Paired axial CT (left) and PSMA PET (right), [18F]PSMA-1007 tracer. Acquired on Siemens Biograph mCT Flow 20. Slice 197 of 405.
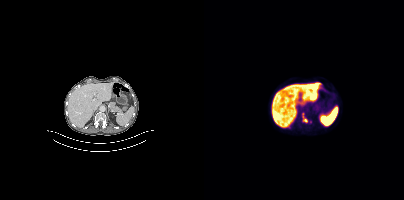
Coordinates are pixels of the whole 404×200 image, on the PET (right) panel. (showing 1 of 3 foci) PSMA-avid tumor lesion bounding box (x0,y0,x1,y1): [302,116,307,122].